modality: PSMA PET/CT | tracer: 68Ga | view: axial | PET matrix: 200×200
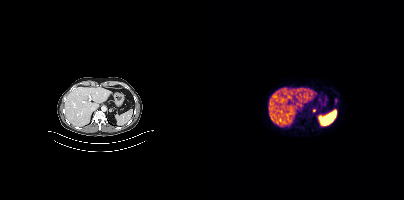
Coordinates are pixels of the whole 404×200 image, on the PET (right) panel. Small PSMA-avid focus (2 to 4 PET voxels across) near (center x, center y): (314, 110).